Left: CT. Right: PSMA PET, same axial level, 18F-PSMA tracer.
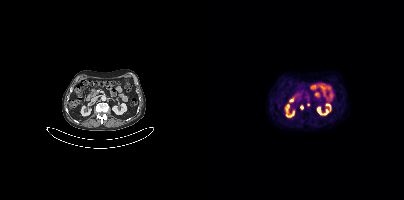
Coordinates are pixels of the whole 404×200 image, on the PET (right) panel. Small PSMA-avid focus (2 to 4 PET voxels across) near (center x, center y): (302, 107).